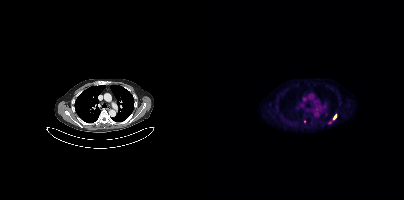
- Left: CT. Right: PSMA PET, same axial level, 18F tracer
- acquired on Siemens Biograph mCT Flow 20
- slice 291 of 401
Findings: Coordinates are pixels of the whole 404×200 image, on the PET (right) panel. PSMA-avid tumor lesion bounding box (x1, y1, x2, y2): x1=333 y1=114 x2=336 y2=119. Small PSMA-avid focus (2 to 4 PET voxels across) near (center x, center y): (304, 121).